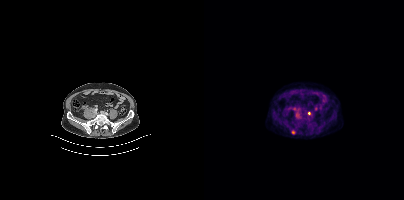
Two-panel axial: CT | PSMA PET, 18F-PSMA tracer. PET matrix 200×200, 4.1 mm in-plane voxel size.
Coordinates are pixels of the whole 404×200 image, on the PET (right) panel. PSMA-avid tumor lesion bounding boxes:
| # | x0 | y0 | x1 | y1 |
|---|---|---|---|---|
| 1 | 291 | 130 | 295 | 134 |
Small PSMA-avid focus (2 to 4 PET voxels across) near (center x, center y): (309, 113).